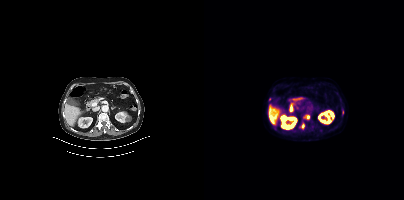
{"modality":"PSMA PET/CT","view":"axial","tracer":"[18F]PSMA-1007","image_size":[404,200],"boxes_on":"pet_panel","coord_format":"x0,y0,x1,y1","partial":true,"lesion_bboxes":[[303,115,309,119],[301,123,304,128],[342,110,343,114]]}